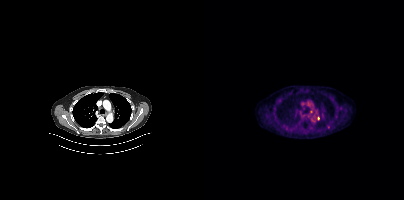
modality: PSMA PET/CT | tracer: 18F-PSMA | view: axial | PET matrix: 200×200
Coordinates are pixels of the whole 404×200 image, on the PET (right) panel. Small PSMA-avid foci (2 to 4 PET voxels across) near (center x, center y): (318, 118), (311, 111).